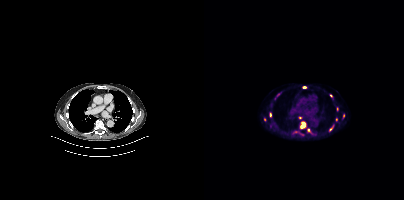
modality: PSMA PET/CT | tracer: 18F-PSMA | view: axial | PET matrix: 200×200
Coordinates are pixels of the whole 404×200 image, on the PET (right) panel. (showing 10 of 11 foci) PSMA-avid tumor lesion bounding boxes (x1, y1, x2, y2): x1=301 y1=122 x2=305 y2=128 | x1=302 y1=86 x2=306 y2=88. Small PSMA-avid foci (2 to 4 PET voxels across) near (center x, center y): (331, 95) | (270, 114) | (330, 128) | (343, 115) | (264, 119) | (336, 119) | (308, 129) | (295, 131).